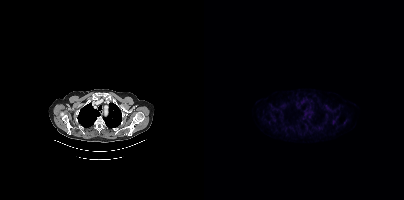
Coordinates are pixels of the whole 404×200 image, on the PET (right) panel. Small PSMA-avid focus (2 to 4 PET voxels across) near (center x, center y): (333, 121).
modality: PSMA PET/CT | tracer: 18F | view: axial | PET matrix: 200×200